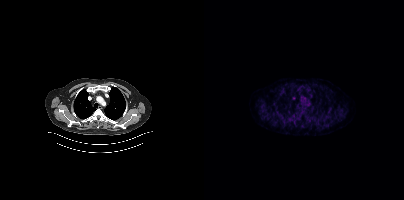
Left: CT. Right: PSMA PET, same axial level, [18F]PSMA-1007 tracer. Slice 340 of 433. PET matrix 200×200, 4.1 mm in-plane voxel size. No PSMA-avid tumor lesions on this slice.